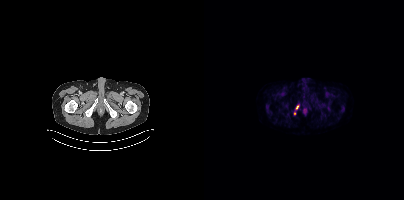
{"modality":"PSMA PET/CT","view":"axial","tracer":"68Ga-PSMA","image_size":[404,200],"boxes_on":"pet_panel","coord_format":"x0,y0,x1,y1","lesion_bboxes":[[296,105,298,109]],"small_foci_centers":[[294,113]]}